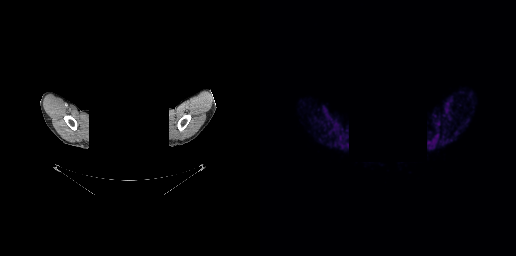
No PSMA-avid tumor lesions on this slice.
Face de-identified by blanking a block of the head.